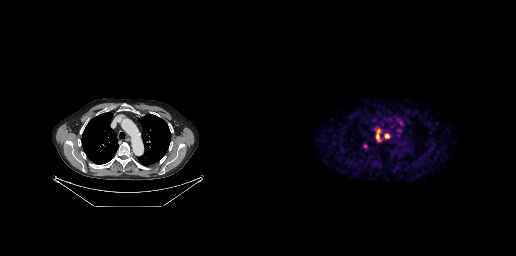
- Two-panel axial: CT | PSMA PET, [68Ga]Ga-PSMA-11 tracer
- acquired on GE Discovery 690
- slice 132 of 189
- PET matrix 256×256, 2.7 mm in-plane voxel size
Findings: Coordinates are pixels of the whole 516×256 image, on the PET (right) panel. PSMA-avid tumor lesion bounding boxes (x1, y1, x2, y2): x1=376 y1=129 x2=380 y2=140; x1=385 y1=134 x2=389 y2=137.